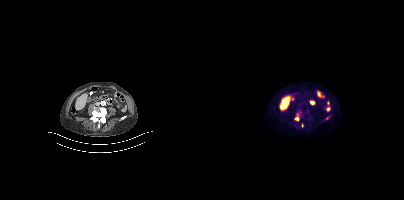
Coordinates are pixels of the whole 404×200 image, on the PET (right) panel. PSMA-avid tumor lesion bounding box (x1, y1, x2, y2): x1=295 y1=111 x2=301 y2=120. Small PSMA-avid foci (2 to 4 PET voxels across) near (center x, center y): (327, 118) | (302, 125).